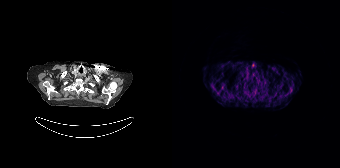
- Two-panel axial: CT | PSMA PET, 68Ga-PSMA tracer
- acquired on Siemens Biograph 64-4R TruePoint
- PET matrix 168×168, 4.1 mm in-plane voxel size
Findings: Only PSMA-avid lesion pieces thinner than 2 PET voxels on this slice (not listed).